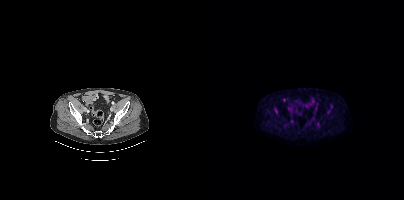
{"image_size":[404,200],"boxes_on":"pet_panel","coord_format":"x0,y0,x1,y1","partial":true,"lesion_bboxes":[],"modality":"PSMA PET/CT","view":"axial","tracer":"18F"}